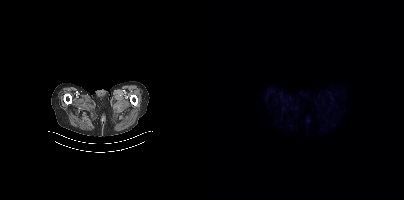
Negative for PSMA-avid disease on this slice.
modality: PSMA PET/CT | tracer: 18F-PSMA | view: axial | PET matrix: 200×200